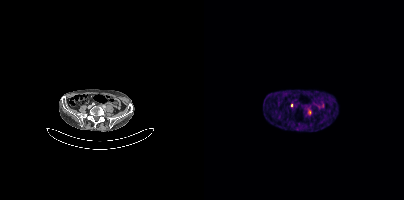
{"modality":"PSMA PET/CT","view":"axial","tracer":"68Ga","image_size":[404,200],"boxes_on":"pet_panel","coord_format":"x0,y0,x1,y1","lesion_bboxes":[[308,110,311,114]]}